modality: PSMA PET/CT | tracer: 18F | view: axial
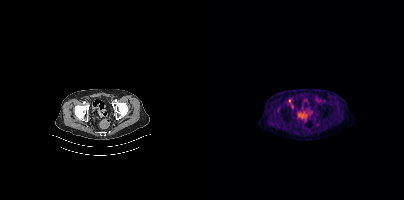
Coordinates are pixels of the whole 404×200 image, on the PET (right) panel. Small PSMA-avid focus (2 to 4 PET voxels across) near (center x, center y): (289, 100).